Technique: Two-panel axial: CT | PSMA PET, 18F tracer. slice position z = -1052 mm. PET matrix 200×200, 4.1 mm in-plane voxel size.
Note: Facial anatomy redacted by setting a rectangular region of the head to black.
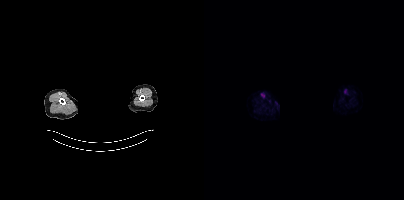
Findings: This slice has no annotated PSMA-avid lesion.